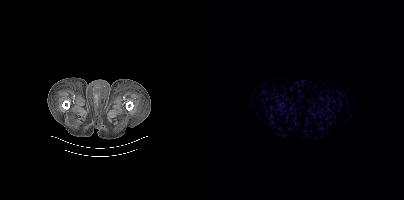
{"modality":"PSMA PET/CT","view":"axial","tracer":"18F","image_size":[404,200],"boxes_on":"pet_panel","coord_format":"x0,y0,x1,y1","psma_avid_lesions":false}